Technique: Paired axial CT (left) and PSMA PET (right), 18F tracer. PET matrix 200×200, 4.1 mm in-plane voxel size.
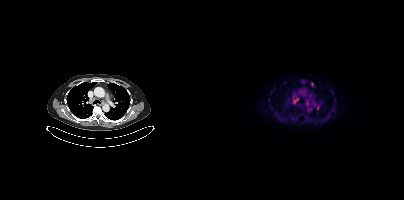
Findings: Coordinates are pixels of the whole 404×200 image, on the PET (right) panel. PSMA-avid tumor lesion bounding boxes (x0,y0,x1,y1): [314,104,319,110] [293,98,298,103] [305,102,309,104]. Small PSMA-avid foci (2 to 4 PET voxels across) near (center x, center y): (312, 84) (292, 118).